modality: PSMA PET/CT | tracer: [68Ga]Ga-PSMA-11 | view: axial
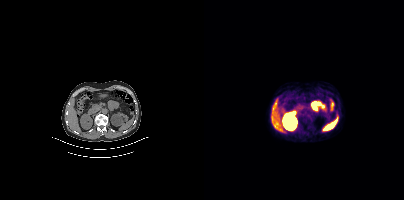
No PSMA-avid tumor lesions on this slice.